Technique: Paired axial CT (left) and PSMA PET (right), [68Ga]Ga-PSMA-11 tracer. PET matrix 168×168, 4.1 mm in-plane voxel size.
Note: A rectangle over the head was blacked out to remove identifiable facial features.
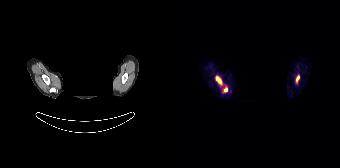
Findings: Coordinates are pixels of the whole 340×168 image, on the PET (right) panel. PSMA-avid tumor lesion bounding boxes (x1, y1, x2, y2): x1=215 y1=75 x2=222 y2=85 | x1=222 y1=85 x2=227 y2=92 | x1=295 y1=74 x2=299 y2=83.